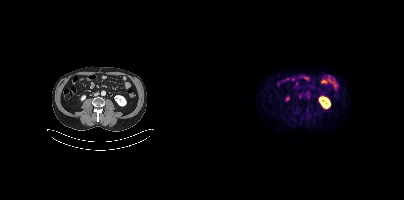
Left: CT. Right: PSMA PET, same axial level, 18F tracer. Acquired on Siemens Biograph mCT Flow 20. Slice position z = 1350 mm. PET matrix 200×200, 4.1 mm in-plane voxel size. Only PSMA-avid lesion pieces thinner than 2 PET voxels on this slice (not listed).